Technique: Paired axial CT (left) and PSMA PET (right), [18F]PSMA-1007 tracer.
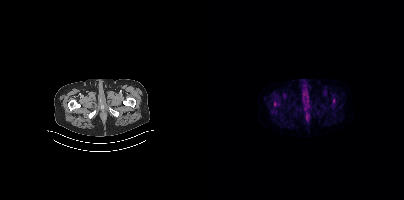
Findings: Coordinates are pixels of the whole 404×200 image, on the PET (right) panel. Small PSMA-avid foci (2 to 4 PET voxels across) near (center x, center y): (333, 100); (274, 104).